Technique: Two-panel axial: CT | PSMA PET, 18F-PSMA tracer. acquired on Siemens Biograph mCT Flow 20. slice position z = -736 mm. PET matrix 200×200, 4.1 mm in-plane voxel size.
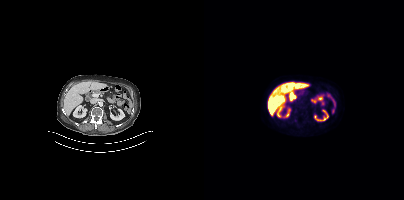
Findings: Coordinates are pixels of the whole 404×200 image, on the PET (right) panel. Small PSMA-avid focus (2 to 4 PET voxels across) near (center x, center y): (295, 120).